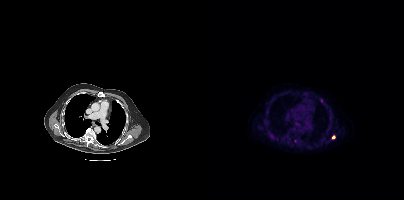
Left: CT. Right: PSMA PET, same axial level, [18F]PSMA-1007 tracer. Acquired on Siemens Biograph mCT Flow 20. Slice position z = -488 mm. PET matrix 200×200, 4.1 mm in-plane voxel size. Coordinates are pixels of the whole 404×200 image, on the PET (right) panel. Small PSMA-avid foci (2 to 4 PET voxels across) near (center x, center y): (333, 137) | (295, 140).